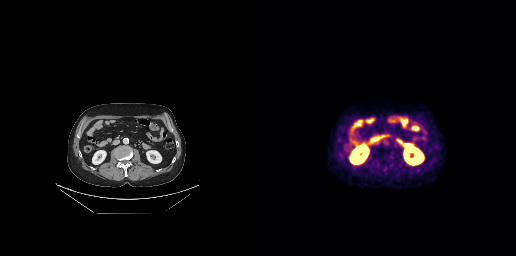
{"modality":"PSMA PET/CT","view":"axial","tracer":"18F-PSMA","image_size":[516,256],"boxes_on":"pet_panel","coord_format":"x0,y0,x1,y1","psma_avid_lesions":false}